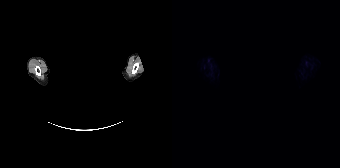
Technique: Left: CT. Right: PSMA PET, same axial level, 18F tracer. PET matrix 168×168, 4.1 mm in-plane voxel size.
Note: Face de-identified by blanking a block of the head.
Findings: Negative for PSMA-avid disease on this slice.